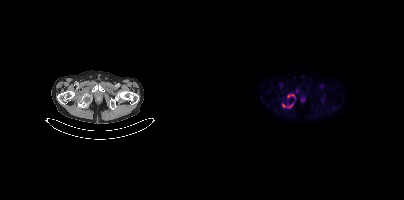
Coordinates are pixels of the whole 404×200 image, on the PET (right) panel. (showing 3 of 4 foci) PSMA-avid tumor lesion bounding boxes (x0,y0,x1,y1): [288,102,294,108], [287,94,293,97]. Small PSMA-avid focus (2 to 4 PET voxels across) near (center x, center y): (283, 105).